Technique: Left: CT. Right: PSMA PET, same axial level, 18F-PSMA tracer. slice 304 of 403. PET matrix 200×200, 4.1 mm in-plane voxel size.
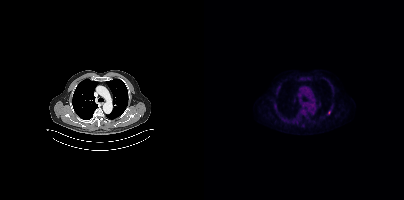
Findings: Coordinates are pixels of the whole 404×200 image, on the PET (right) panel. Small PSMA-avid focus (2 to 4 PET voxels across) near (center x, center y): (329, 112).